Technique: Two-panel axial: CT | PSMA PET, [68Ga]Ga-PSMA-11 tracer. acquired on Siemens Biograph mCT Flow 20. slice position z = -854 mm. PET matrix 200×200, 4.1 mm in-plane voxel size.
Note: Facial anatomy redacted by setting a rectangular region of the head to black.
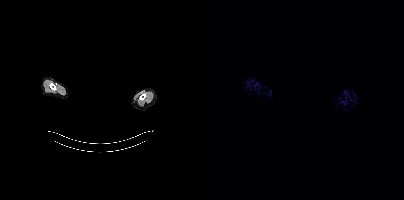
Findings: This slice has no annotated PSMA-avid lesion.